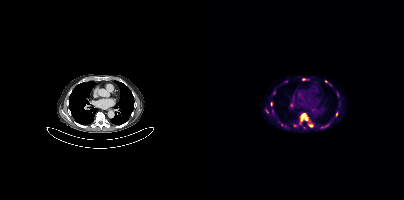
{"image_size":[404,200],"boxes_on":"pet_panel","coord_format":"x0,y0,x1,y1","partial":true,"lesion_bboxes":[[300,113,308,121],[308,121,313,127]],"small_foci_centers":[[303,79],[271,103],[267,111],[336,113],[294,125],[325,81]],"modality":"PSMA PET/CT","view":"axial","tracer":"[18F]PSMA-1007"}